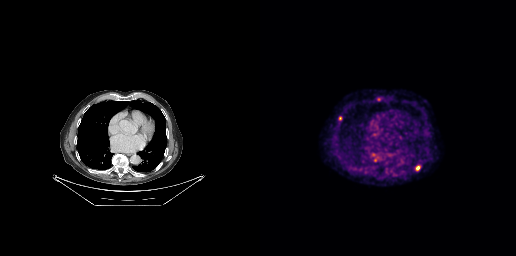
Coordinates are pixels of the whole 516×256 image, on the PET (right) panel. PSMA-avid tumor lesion bounding boxes (x1, y1, x2, y2): x1=382 y1=159 x2=389 y2=166; x1=415 y1=165 x2=420 y2=170; x1=339 y1=116 x2=341 y2=120; x1=374 y1=157 x2=377 y2=161. Small PSMA-avid foci (2 to 4 PET voxels across) near (center x, center y): (378, 99); (373, 155).
modality: PSMA PET/CT | tracer: 18F | view: axial